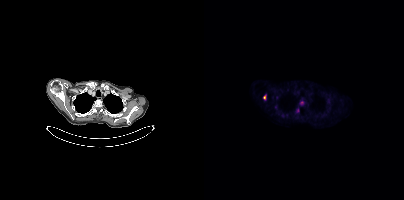
Coordinates are pixels of the whole 404×200 image, on the PET (right) panel. PSMA-avid tumor lesion bounding boxes:
| # | x0 | y0 | x1 | y1 |
|---|---|---|---|---|
| 1 | 263 | 94 | 266 | 100 |
Small PSMA-avid foci (2 to 4 PET voxels across) near (center x, center y): (301, 102); (297, 110); (275, 106); (276, 97).
Paired axial CT (left) and PSMA PET (right), [18F]PSMA-1007 tracer. Slice 333 of 409. PET matrix 200×200, 4.1 mm in-plane voxel size.